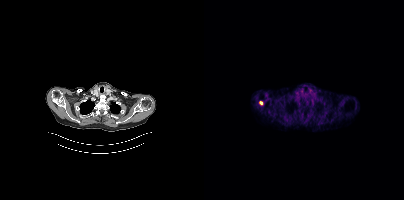
{"modality":"PSMA PET/CT","view":"axial","tracer":"18F","image_size":[404,200],"boxes_on":"pet_panel","coord_format":"x0,y0,x1,y1","lesion_bboxes":[],"small_foci_centers":[[261,102]]}